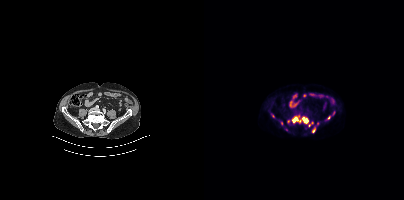
- Two-panel axial: CT | PSMA PET, 18F tracer
- slice position z = -792 mm
- PET matrix 200×200, 4.1 mm in-plane voxel size
Findings: Coordinates are pixels of the whole 404×200 image, on the PET (right) panel. (showing 6 of 9 foci) PSMA-avid tumor lesion bounding boxes (x1, y1, x2, y2): x1=292 y1=117 x2=298 y2=122 / x1=303 y1=118 x2=308 y2=123. Small PSMA-avid foci (2 to 4 PET voxels across) near (center x, center y): (328, 117) / (272, 115) / (313, 130) / (333, 112).